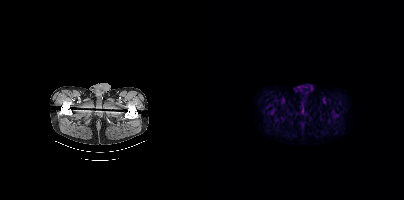
{"image_size":[404,200],"boxes_on":"pet_panel","coord_format":"x0,y0,x1,y1","psma_avid_lesions":false,"modality":"PSMA PET/CT","view":"axial","tracer":"[18F]PSMA-1007"}